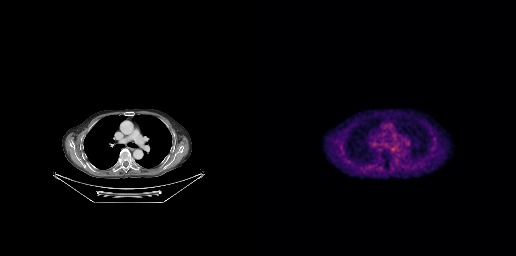
Technique: Two-panel axial: CT | PSMA PET, 18F-PSMA tracer. acquired on GE Discovery 690.
Findings: No PSMA-avid tumor lesions on this slice.